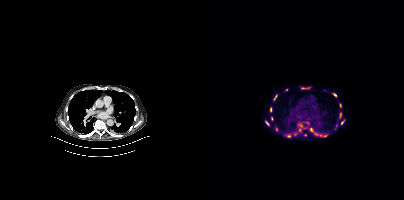
Technique: Left: CT. Right: PSMA PET, same axial level, 18F tracer. acquired on Siemens Biograph mCT Flow 20.
Findings: Coordinates are pixels of the whole 404×200 image, on the PET (right) panel. (showing 15 of 20 foci) PSMA-avid tumor lesion bounding boxes (x1, y1, x2, y2): x1=300 y1=86 x2=310 y2=89 / x1=310 y1=128 x2=318 y2=135 / x1=339 y1=112 x2=341 y2=118 / x1=332 y1=93 x2=336 y2=97 / x1=273 y1=95 x2=277 y2=100 / x1=265 y1=121 x2=269 y2=125 / x1=340 y1=103 x2=341 y2=107 / x1=341 y1=120 x2=344 y2=124. Small PSMA-avid foci (2 to 4 PET voxels across) near (center x, center y): (300, 125) / (270, 109) / (325, 135) / (271, 118) / (299, 130) / (289, 136) / (276, 129).